- Two-panel axial: CT | PSMA PET, 18F tracer
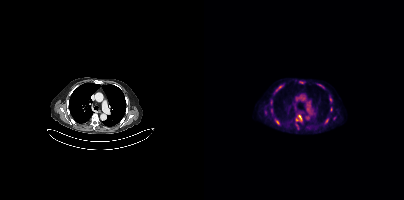
Findings: Coordinates are pixels of the whole 404×200 image, on the PET (right) panel. (showing 8 of 12 foci) PSMA-avid tumor lesion bounding boxes (x0, y0)-(x1, y1): (298, 115)-(302, 120); (276, 120)-(279, 124). Small PSMA-avid foci (2 to 4 PET voxels across) near (center x, center y): (279, 87); (326, 120); (301, 82); (297, 119); (320, 84); (271, 110).